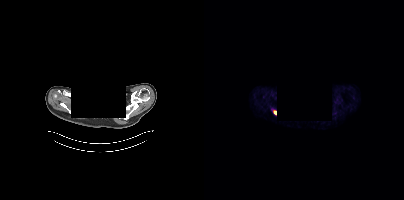
An anonymization step blacked out a rectangle over the head in this scan. Two-panel axial: CT | PSMA PET, [68Ga]Ga-PSMA-11 tracer. Slice position z = -902 mm. Coordinates are pixels of the whole 404×200 image, on the PET (right) panel. Small PSMA-avid focus (2 to 4 PET voxels across) near (center x, center y): (275, 112).